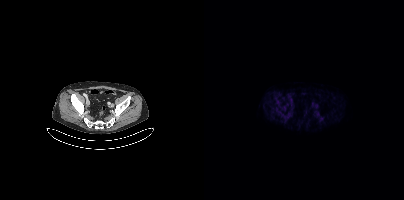
Negative for PSMA-avid disease on this slice. Left: CT. Right: PSMA PET, same axial level, 18F tracer. Acquired on Siemens Biograph mCT Flow 20. Slice position z = -168 mm.